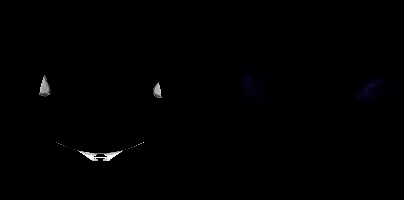
Technique: Two-panel axial: CT | PSMA PET, [18F]PSMA-1007 tracer. acquired on Siemens Biograph mCT Flow 20. slice position z = 297 mm. PET matrix 200×200, 4.1 mm in-plane voxel size.
Note: De-identified by setting a box covering the face to black before release.
Findings: No PSMA-avid tumor lesions on this slice.